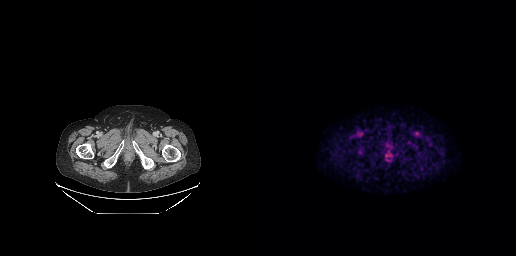
No tumor lesions annotated on this slice.